modality: PSMA PET/CT | tracer: 18F | view: axial
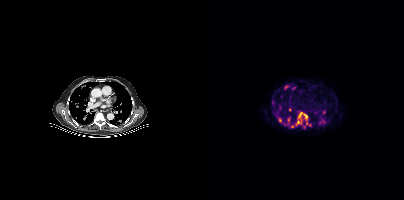
Coordinates are pixels of the whole 404×200 image, on the PET (right) panel. (showing 13 of 15 foci) PSMA-avid tumor lesion bounding boxes (x0, y0)-(x1, y1): (303, 114)-(307, 119); (284, 85)-(288, 89); (322, 110)-(325, 114); (298, 113)-(301, 118); (279, 118)-(281, 122); (296, 121)-(299, 125). Small PSMA-avid foci (2 to 4 PET voxels across) near (center x, center y): (293, 88); (306, 123); (292, 126); (304, 127); (289, 109); (288, 119); (301, 123).